Paired axial CT (left) and PSMA PET (right), [18F]PSMA-1007 tracer. Slice 290 of 375.
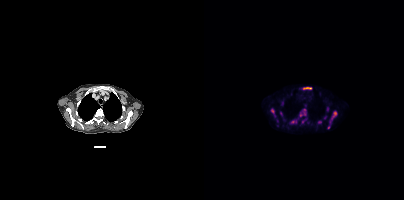
Coordinates are pixels of the whole 404×200 image, on the PET (right) panel. (showing 10 of 13 foci) PSMA-avid tumor lesion bounding boxes (x1, y1, x2, y2): x1=331 y1=111 x2=336 y2=119 | x1=303 y1=87 x2=311 y2=89 | x1=291 y1=120 x2=296 y2=123 | x1=271 y1=109 x2=274 y2=113 | x1=299 y1=112 x2=304 y2=116. Small PSMA-avid foci (2 to 4 PET voxels across) near (center x, center y): (319, 122) | (327, 108) | (280, 113) | (328, 127) | (302, 121).